- Paired axial CT (left) and PSMA PET (right), 18F tracer
- acquired on Siemens Biograph mCT Flow 20
- slice position z = -1610 mm
- PET matrix 200×200, 4.1 mm in-plane voxel size
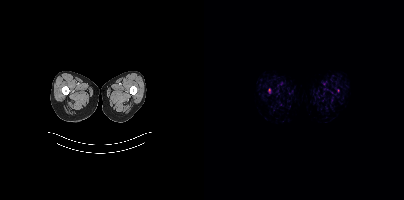
Findings: Coordinates are pixels of the whole 404×200 image, on the PET (right) panel. (showing 1 of 2 foci) Small PSMA-avid focus (2 to 4 PET voxels across) near (center x, center y): (269, 90).